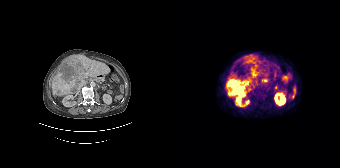
- Two-panel axial: CT | PSMA PET, [68Ga]Ga-PSMA-11 tracer
- slice 98 of 195
- PET matrix 168×168, 4.1 mm in-plane voxel size
Findings: Coordinates are pixels of the whole 340×168 image, on the PET (right) panel. PSMA-avid tumor lesion bounding boxes (x1, y1, x2, y2): x1=227 y1=79 x2=249 y2=95 | x1=250 y1=63 x2=259 y2=76 | x1=262 y1=79 x2=267 y2=81. Small PSMA-avid focus (2 to 4 PET voxels across) near (center x, center y): (250, 59).